- Two-panel axial: CT | PSMA PET, 18F tracer
- acquired on Siemens Biograph mCT Flow 20
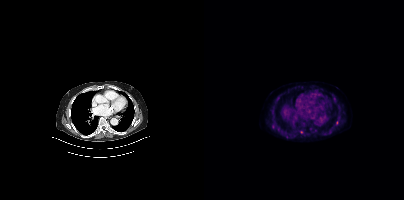
Findings: Coordinates are pixels of the whole 404×200 image, on the PET (right) panel. (showing 2 of 5 foci) Small PSMA-avid foci (2 to 4 PET voxels across) near (center x, center y): (286, 136), (301, 131).